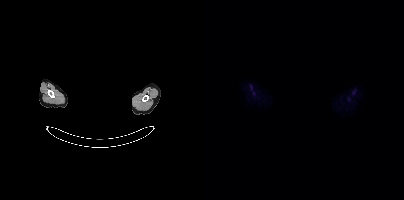
The head region is masked for de-identification.
Negative for PSMA-avid disease on this slice.